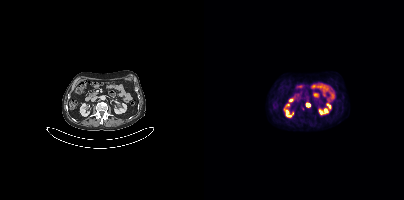
- Paired axial CT (left) and PSMA PET (right), 18F tracer
- slice position z = -1446 mm
- PET matrix 200×200, 4.1 mm in-plane voxel size
Findings: Coordinates are pixels of the whole 404×200 image, on the PET (right) panel. PSMA-avid tumor lesion bounding box (x1, y1, x2, y2): x1=306 y1=103 x2=310 y2=106.